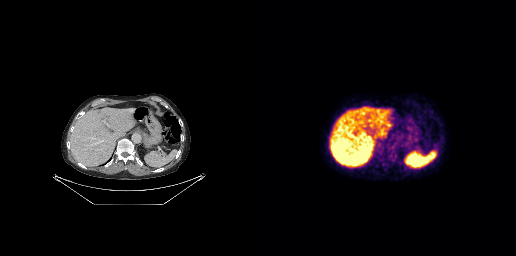
This slice has no annotated PSMA-avid lesion.